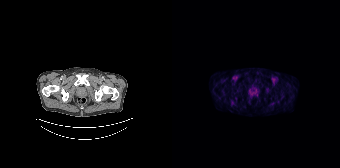
Left: CT. Right: PSMA PET, same axial level, 18F tracer. Slice position z = -1301 mm. No PSMA-avid tumor lesions on this slice.